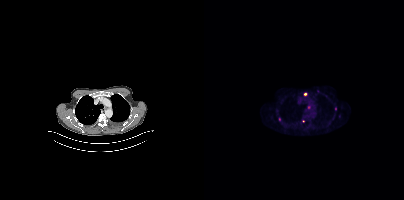
Coordinates are pixels of the whole 404×200 image, on the PET (right) panel. (showing 4 of 5 foci) Small PSMA-avid foci (2 to 4 PET voxels across) near (center x, center y): (335, 108) | (309, 107) | (305, 94) | (279, 119). Left: CT. Right: PSMA PET, same axial level, 18F-PSMA tracer. Acquired on Siemens Biograph mCT Flow 20.